Paired axial CT (left) and PSMA PET (right), [18F]PSMA-1007 tracer. Acquired on Siemens Biograph mCT Flow 20. PET matrix 200×200, 4.1 mm in-plane voxel size. Head region blanked for anonymization (face removed).
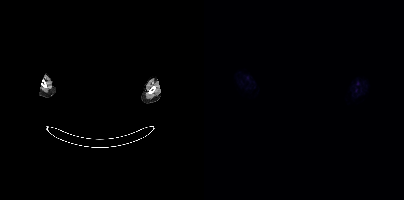
Negative for PSMA-avid disease on this slice.